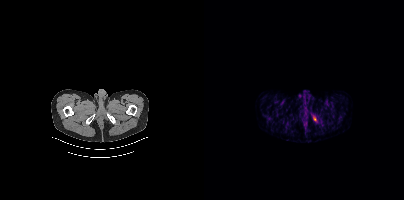
modality: PSMA PET/CT | tracer: 68Ga-PSMA | view: axial | PET matrix: 200×200
Coordinates are pixels of the whole 404×200 image, on the PET (right) panel. Small PSMA-avid focus (2 to 4 PET voxels across) near (center x, center y): (314, 118).